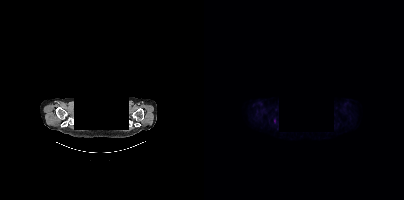
Coordinates are pixels of the whole 404×200 image, on the PET (right) panel. PSMA-avid tumor lesion bounding box (x0, y0)-(x1, y1): (274, 118)-(275, 123).
de-identification: rectangular block over head set to black | modality: PSMA PET/CT | tracer: 18F-PSMA | view: axial